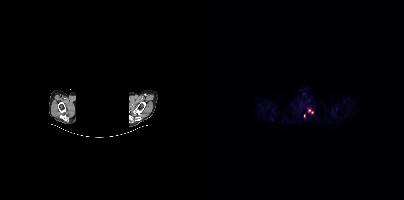
Findings: Coordinates are pixels of the whole 404×200 image, on the PET (right) panel. PSMA-avid tumor lesion bounding box (x0,y0,x1,y1): [308,109,312,112]. Small PSMA-avid focus (2 to 4 PET voxels across) near (center x, center y): (304, 116).
- Paired axial CT (left) and PSMA PET (right), 18F-PSMA tracer
- PET matrix 200×200, 4.1 mm in-plane voxel size
- the face region was removed for patient privacy by blanking a rectangle over the head